Paired axial CT (left) and PSMA PET (right), 18F-PSMA tracer. Slice position z = -1320 mm. PET matrix 200×200, 4.1 mm in-plane voxel size.
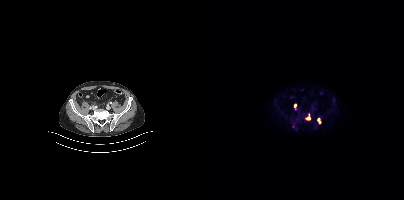
Coordinates are pixels of the whole 404×200 image, on the PET (right) panel. PSMA-avid tumor lesion bounding boxes (partial; 2 more foci not listed):
| # | x0 | y0 | x1 | y1 |
|---|---|---|---|---|
| 1 | 305 | 117 | 310 | 119 |
Small PSMA-avid foci (2 to 4 PET voxels across) near (center x, center y): (295, 106); (318, 119).